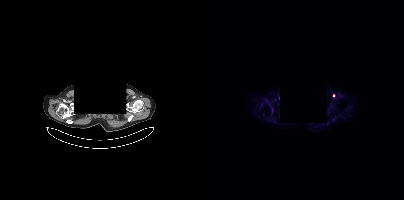
- Paired axial CT (left) and PSMA PET (right), 18F-PSMA tracer
- slice position z = -361 mm
- a rectangular block over the head has been blanked out for de-identification
Findings: Coordinates are pixels of the whole 404×200 image, on the PET (right) panel. (showing 1 of 2 foci) Small PSMA-avid focus (2 to 4 PET voxels across) near (center x, center y): (333, 95).